Technique: Two-panel axial: CT | PSMA PET, [18F]PSMA-1007 tracer. acquired on Siemens Biograph mCT Flow 20. PET matrix 200×200, 4.1 mm in-plane voxel size.
Note: A rectangular block over the head has been blanked out for de-identification.
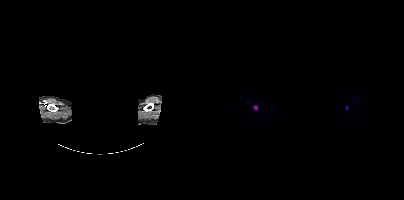
Findings: Coordinates are pixels of the whole 404×200 image, on the PET (right) panel. PSMA-avid tumor lesion bounding box (x0, y0)-(x1, y1): (253, 105)-(258, 110). Small PSMA-avid focus (2 to 4 PET voxels across) near (center x, center y): (346, 107).